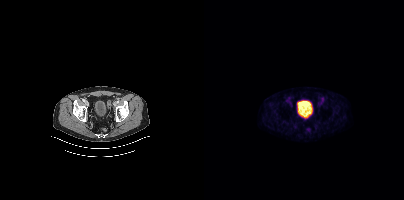
- Paired axial CT (left) and PSMA PET (right), [68Ga]Ga-PSMA-11 tracer
- slice 65 of 407
Findings: Coordinates are pixels of the whole 404×200 image, on the PET (right) panel. Small PSMA-avid focus (2 to 4 PET voxels across) near (center x, center y): (322, 98).